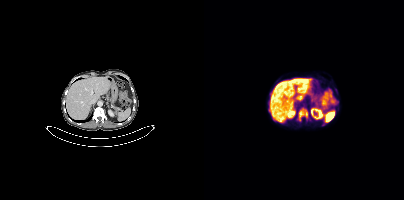
- Paired axial CT (left) and PSMA PET (right), 18F-PSMA tracer
- slice position z = -1204 mm
- PET matrix 200×200, 4.1 mm in-plane voxel size
Findings: Coordinates are pixels of the whole 404×200 image, on the PET (right) panel. PSMA-avid tumor lesion bounding box (x1, y1, x2, y2): x1=299 y1=108 x2=307 y2=120.